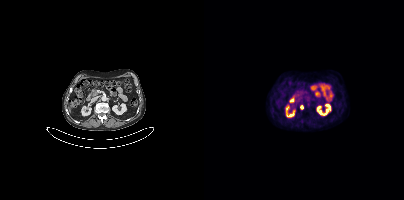
Technique: Paired axial CT (left) and PSMA PET (right), 18F-PSMA tracer. slice 187 of 401.
Findings: Coordinates are pixels of the whole 404×200 image, on the PET (right) panel. Small PSMA-avid focus (2 to 4 PET voxels across) near (center x, center y): (301, 107).